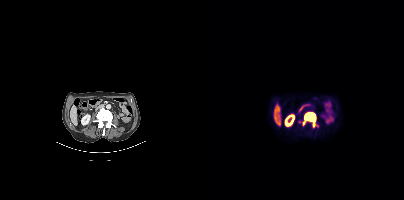
modality: PSMA PET/CT | tracer: [18F]PSMA-1007 | view: axial
Coordinates are pixels of the whole 404×200 image, on the PET (right) panel. PSMA-avid tumor lesion bounding box (x0,y0,x1,y1): [303,113,315,127]. Small PSMA-avid focus (2 to 4 PET voxels across) near (center x, center y): (299, 121).